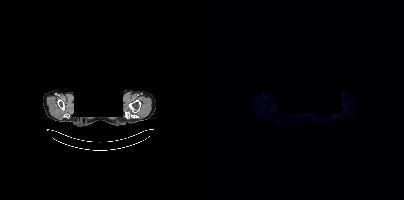
Findings: Negative for PSMA-avid disease on this slice.
- a rectangle over the head was blacked out to remove identifiable facial features
- Paired axial CT (left) and PSMA PET (right), [18F]PSMA-1007 tracer
- acquired on Siemens Biograph mCT Flow 20
- slice position z = -885 mm